Technique: Two-panel axial: CT | PSMA PET, 18F-PSMA tracer. acquired on Siemens Biograph mCT Flow 20. slice 241 of 389.
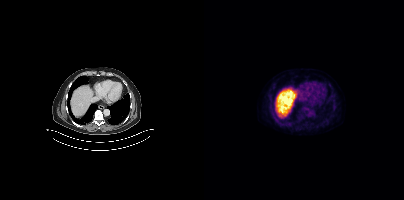
Findings: No PSMA-avid tumor lesions on this slice.